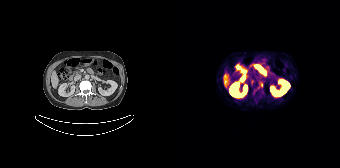
modality: PSMA PET/CT | tracer: 68Ga-PSMA | view: axial | PET matrix: 168×168
Coordinates are pixels of the whole 340×168 image, on the PET (right) panel. Small PSMA-avid focus (2 to 4 PET voxels across) near (center x, center y): (261, 85).